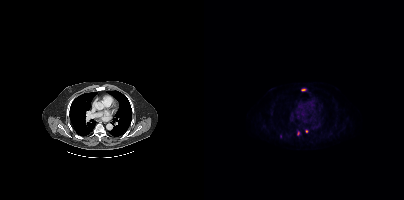
{"modality":"PSMA PET/CT","view":"axial","tracer":"18F","image_size":[404,200],"boxes_on":"pet_panel","coord_format":"x0,y0,x1,y1","lesion_bboxes":[],"small_foci_centers":[[303,89],[306,131],[298,133]]}